modality: PSMA PET/CT | tracer: 18F | view: axial | PET matrix: 200×200
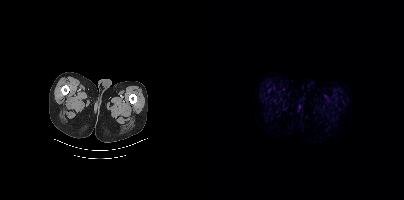
Negative for PSMA-avid disease on this slice.